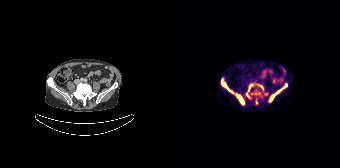
{"modality":"PSMA PET/CT","view":"axial","tracer":"68Ga-PSMA","image_size":[340,168],"boxes_on":"pet_panel","coord_format":"x0,y0,x1,y1","lesion_bboxes":[[269,84,286,101],[236,93,244,104],[221,80,233,93],[248,84,253,91],[263,92,267,95],[258,84,263,89]],"small_foci_centers":[[246,94],[256,102]]}